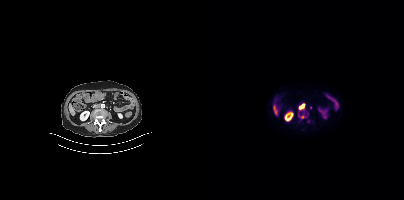
{"modality":"PSMA PET/CT","view":"axial","tracer":"18F-PSMA","image_size":[404,200],"boxes_on":"pet_panel","coord_format":"x0,y0,x1,y1","lesion_bboxes":[[299,104,304,109]]}